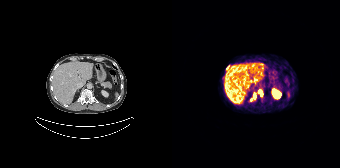
modality: PSMA PET/CT | tracer: 68Ga-PSMA | view: axial
Coordinates are pixels of the whole 340×168 image, on the PET (right) panel. PSMA-avid tumor lesion bounding boxes (x1, y1, x2, y2): x1=258 y1=90 x2=262 y2=96 / x1=253 y1=93 x2=255 y2=98. Small PSMA-avid foci (2 to 4 PET voxels across) near (center x, center y): (227, 67) / (250, 99).